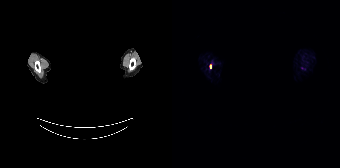
{"modality":"PSMA PET/CT","view":"axial","tracer":"68Ga-PSMA","image_size":[340,168],"boxes_on":"pet_panel","coord_format":"x0,y0,x1,y1","de-identification":"head region blanked (face removed)","lesion_bboxes":[],"small_foci_centers":[[210,66]]}